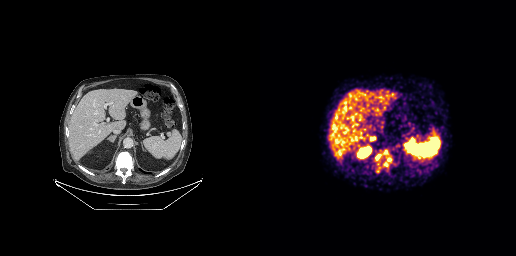
Coordinates are pixels of the whole 516×256 image, on the PET (right) panel. (showing 2 of 5 foci) PSMA-avid tumor lesion bounding box (x0,y0,x1,y1): [375,149,392,166]. Small PSMA-avid focus (2 to 4 PET voxels across) near (center x, center y): (377, 171).